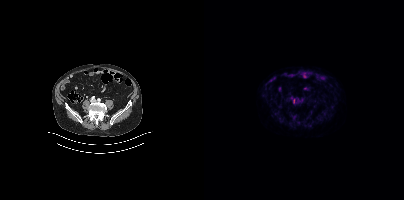
Only PSMA-avid lesion pieces thinner than 2 PET voxels on this slice (not listed).
modality: PSMA PET/CT | tracer: 18F | view: axial